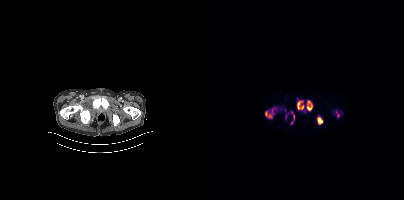
Technique: Two-panel axial: CT | PSMA PET, 18F-PSMA tracer.
Findings: Coordinates are pixels of the whole 404×200 image, on the PET (right) panel. (showing 6 of 8 foci) PSMA-avid tumor lesion bounding boxes (x0, y0)-(x1, y1): (265, 108)-(276, 118) | (297, 101)-(303, 109) | (307, 101)-(312, 110) | (317, 117)-(322, 124) | (293, 115)-(294, 119). Small PSMA-avid focus (2 to 4 PET voxels across) near (center x, center y): (291, 122).